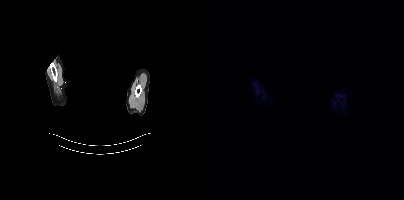
{"image_size":[404,200],"boxes_on":"pet_panel","coord_format":"x0,y0,x1,y1","psma_avid_lesions":false,"redaction":"privacy mask over head","modality":"PSMA PET/CT","view":"axial","tracer":"18F-PSMA"}